Left: CT. Right: PSMA PET, same axial level, 18F-PSMA tracer.
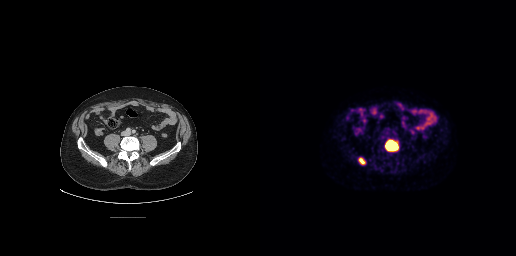
Coordinates are pixels of the whole 516×256 image, on the PET (right) panel. PSMA-avid tumor lesion bounding boxes (x0, y0)-(x1, y1): (384, 139)-(399, 151) | (358, 157)-(365, 164).